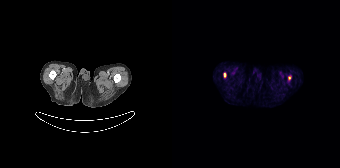
Technique: Left: CT. Right: PSMA PET, same axial level, [68Ga]Ga-PSMA-11 tracer. acquired on Siemens Biograph 64-4R TruePoint. slice 21 of 165. PET matrix 168×168, 4.1 mm in-plane voxel size.
Findings: Coordinates are pixels of the whole 340×168 image, on the PET (right) panel. Small PSMA-avid foci (2 to 4 PET voxels across) near (center x, center y): (224, 74) (289, 78).